- Two-panel axial: CT | PSMA PET, 18F tracer
- acquired on GE Discovery 690
- facial anatomy redacted by setting a rectangular region of the head to black
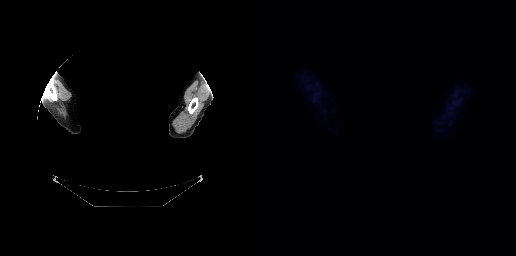
Findings: No tumor lesions annotated on this slice.